- Paired axial CT (left) and PSMA PET (right), 18F-PSMA tracer
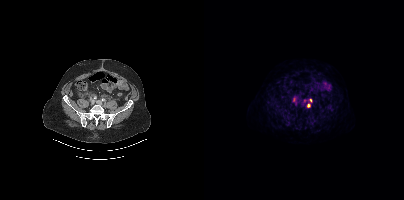
Findings: Coordinates are pixels of the whole 404×200 image, on the PET (right) panel. Small PSMA-avid foci (2 to 4 PET voxels across) near (center x, center y): (294, 99) | (308, 105) | (310, 100).